The face region was removed for patient privacy by blanking a rectangle over the head.
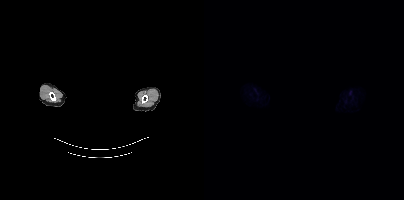
This slice has no annotated PSMA-avid lesion.